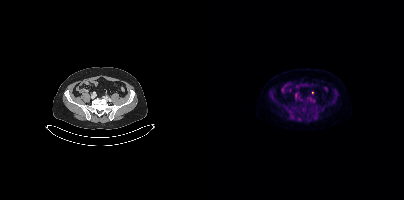
{"image_size":[404,200],"boxes_on":"pet_panel","coord_format":"x0,y0,x1,y1","lesion_bboxes":[],"small_foci_centers":[[312,92]],"modality":"PSMA PET/CT","view":"axial","tracer":"18F"}